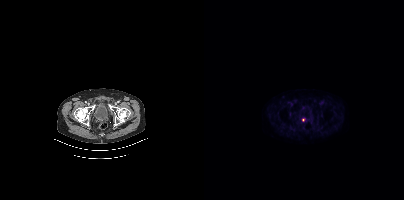
modality: PSMA PET/CT | tracer: [18F]PSMA-1007 | view: axial | PET matrix: 200×200
Coordinates are pixels of the whole 404×200 image, on the PET (right) panel. PSMA-avid tumor lesion bounding box (x0, y0)-(x1, y1): (302, 119)-(307, 122).